de-identification: head region blacked out before release | modality: PSMA PET/CT | tracer: 18F | view: axial | PET matrix: 200×200
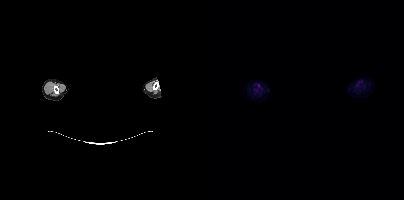
Negative for PSMA-avid disease on this slice.